Two-panel axial: CT | PSMA PET, 18F-PSMA tracer. Acquired on Siemens Biograph mCT Flow 20. Slice position z = -1340 mm. PET matrix 200×200, 4.1 mm in-plane voxel size.
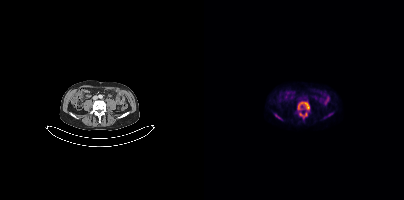
Coordinates are pixels of the whole 404×200 image, on the PET (right) panel. PSMA-avid tumor lesion bounding boxes:
| # | x0 | y0 | x1 | y1 |
|---|---|---|---|---|
| 1 | 297 | 101 | 309 | 110 |
| 2 | 299 | 112 | 307 | 118 |
Small PSMA-avid focus (2 to 4 PET voxels across) near (center x, center y): (277, 116).